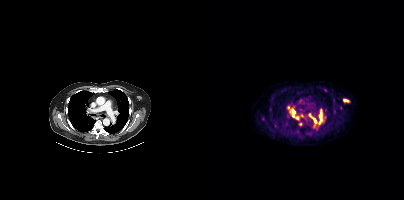
{"modality":"PSMA PET/CT","view":"axial","tracer":"[18F]PSMA-1007","image_size":[404,200],"boxes_on":"pet_panel","coord_format":"x0,y0,x1,y1","lesion_bboxes":[[287,106,299,119],[319,109,323,122],[309,114,316,126],[343,99,349,102],[287,114,289,118]],"small_foci_centers":[[300,123],[263,119],[274,125],[325,90],[270,109],[310,133],[301,115]]}